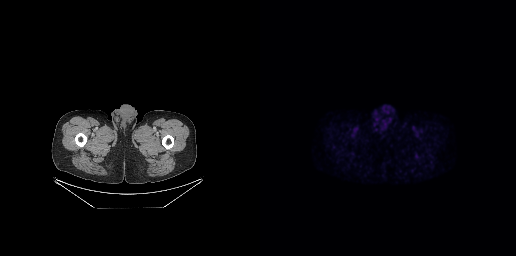
{"image_size":[516,256],"boxes_on":"pet_panel","coord_format":"x0,y0,x1,y1","psma_avid_lesions":false,"modality":"PSMA PET/CT","view":"axial","tracer":"18F"}